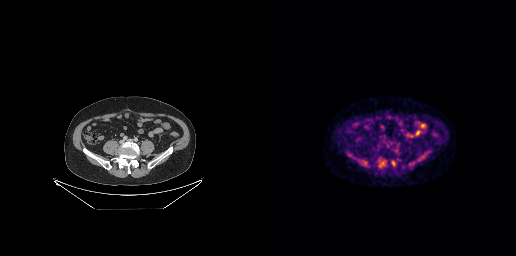
Only PSMA-avid lesion pieces thinner than 2 PET voxels on this slice (not listed).